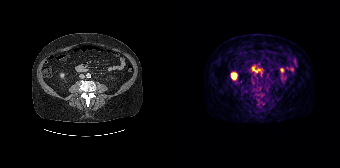
Findings: This slice has no annotated PSMA-avid lesion.
Technique: Left: CT. Right: PSMA PET, same axial level, 68Ga-PSMA tracer. slice position z = -1298 mm. PET matrix 168×168, 4.1 mm in-plane voxel size.